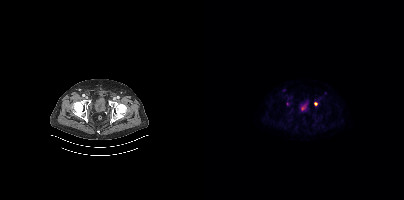
{"modality":"PSMA PET/CT","view":"axial","tracer":"18F-PSMA","image_size":[404,200],"boxes_on":"pet_panel","coord_format":"x0,y0,x1,y1","lesion_bboxes":[],"small_foci_centers":[[315,103]]}